Two-panel axial: CT | PSMA PET, 18F tracer. Slice position z = -1484 mm. PET matrix 200×200, 4.1 mm in-plane voxel size.
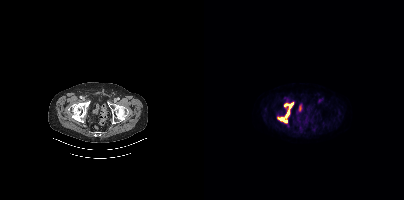
Coordinates are pixels of the whole 404×200 image, on the PET (right) panel. PSMA-avid tumor lesion bounding boxes:
| # | x0 | y0 | x1 | y1 |
|---|---|---|---|---|
| 1 | 278 | 111 | 289 | 122 |
| 2 | 284 | 103 | 293 | 109 |